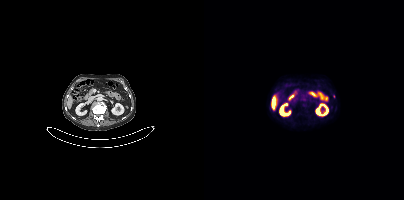
Technique: Paired axial CT (left) and PSMA PET (right), 18F tracer. acquired on Siemens Biograph mCT Flow 20.
Findings: Coordinates are pixels of the whole 404×200 image, on the PET (right) panel. Small PSMA-avid focus (2 to 4 PET voxels across) near (center x, center y): (334, 96).